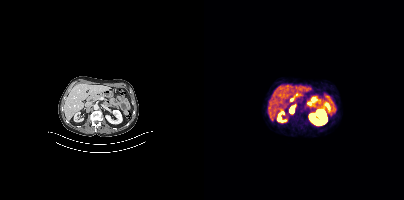
Technique: Paired axial CT (left) and PSMA PET (right), 68Ga-PSMA tracer. PET matrix 200×200, 4.1 mm in-plane voxel size.
Findings: Coordinates are pixels of the whole 404×200 image, on the PET (right) panel. PSMA-avid tumor lesion bounding box (x0,y0,x1,y1): [290,107,293,112].